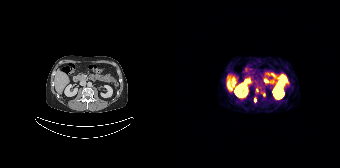
Coordinates are pixels of the whole 340×168 image, on the PET (right) panel. Small PSMA-avid foci (2 to 4 PET voxels across) near (center x, center y): (257, 90); (255, 100); (264, 94).